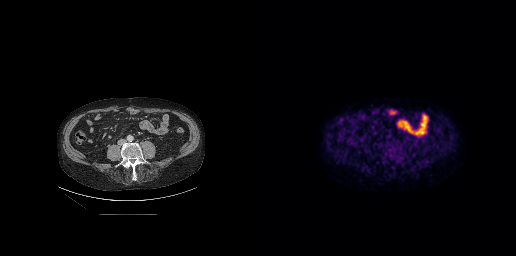
{"image_size":[516,256],"boxes_on":"pet_panel","coord_format":"x0,y0,x1,y1","lesion_bboxes":[[395,140,400,145]],"modality":"PSMA PET/CT","view":"axial","tracer":"[18F]PSMA-1007"}